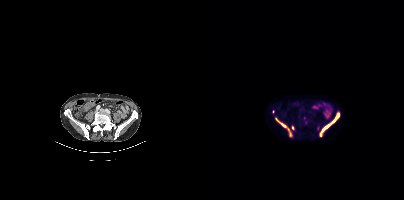
Paired axial CT (left) and PSMA PET (right), 18F-PSMA tracer. Acquired on Siemens Biograph mCT Flow 20. Slice position z = -291 mm.
Coordinates are pixels of the whole 404×200 image, on the PET (right) panel. PSMA-avid tumor lesion bounding boxes (partial; 1 more focus not listed):
| # | x0 | y0 | x1 | y1 |
|---|---|---|---|---|
| 1 | 320 | 113 | 339 | 135 |
| 2 | 276 | 118 | 291 | 136 |
Small PSMA-avid focus (2 to 4 PET voxels across) near (center x, center y): (292, 127).